- Paired axial CT (left) and PSMA PET (right), 18F tracer
- acquired on Siemens Biograph mCT Flow 20
- PET matrix 200×200, 4.1 mm in-plane voxel size
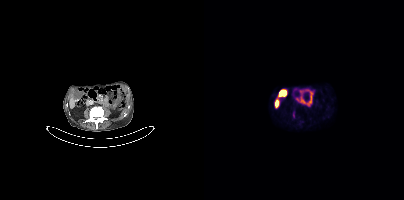
Findings: This slice has no annotated PSMA-avid lesion.